Some pixels were blanked for anonymization. Left: CT. Right: PSMA PET, same axial level, 18F-PSMA tracer. Slice position z = -204 mm.
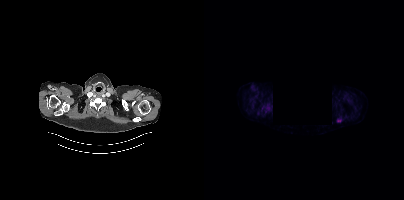
Coordinates are pixels of the whole 404×200 image, on the PET (right) panel. PSMA-avid tumor lesion bounding box (x1, y1, x2, y2): x1=337 y1=118 x2=342 y2=122. Small PSMA-avid focus (2 to 4 PET voxels across) near (center x, center y): (271, 108).